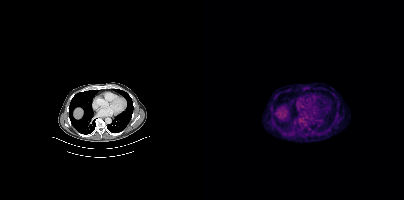
{"image_size":[404,200],"boxes_on":"pet_panel","coord_format":"x0,y0,x1,y1","lesion_bboxes":[[300,118,305,123]],"modality":"PSMA PET/CT","view":"axial","tracer":"18F"}